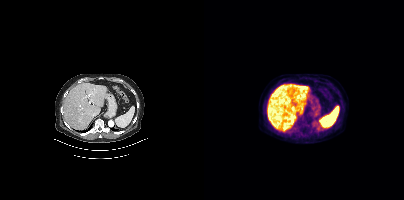
Paired axial CT (left) and PSMA PET (right), 18F tracer. Slice position z = -1106 mm. This slice has no annotated PSMA-avid lesion.